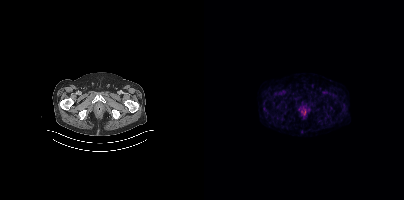
{"modality":"PSMA PET/CT","view":"axial","tracer":"[68Ga]Ga-PSMA-11","image_size":[404,200],"boxes_on":"pet_panel","coord_format":"x0,y0,x1,y1","psma_avid_lesions":false}